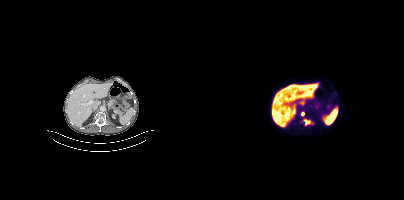
Coordinates are pixels of the whole 404×200 image, on the PET (right) panel. PSMA-avid tumor lesion bounding box (x1, y1, x2, y2): x1=304 y1=120 x2=312 y2=124. Small PSMA-avid focus (2 to 4 PET voxels across) near (center x, center y): (302, 113).